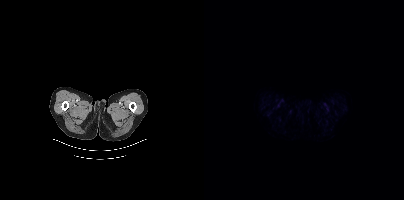
Paired axial CT (left) and PSMA PET (right), [18F]PSMA-1007 tracer. Slice 26 of 405. PET matrix 200×200, 4.1 mm in-plane voxel size. Negative for PSMA-avid disease on this slice.